Technique: Paired axial CT (left) and PSMA PET (right), 18F tracer. PET matrix 200×200, 4.1 mm in-plane voxel size.
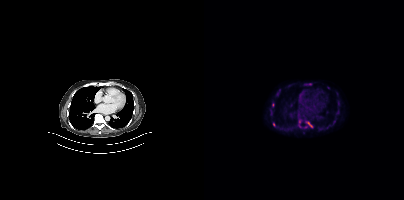
Findings: Coordinates are pixels of the whole 404×200 image, on the PET (right) panel. (showing 3 of 6 foci) PSMA-avid tumor lesion bounding box (x0, y0)-(x1, y1): (306, 121)-(310, 125). Small PSMA-avid foci (2 to 4 PET voxels across) near (center x, center y): (274, 124) | (299, 121).